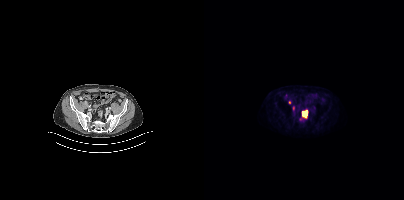
Coordinates are pixels of the whole 404×200 image, on the PET (right) panel. (showing 2 of 3 foci) PSMA-avid tumor lesion bounding box (x1, y1, x2, y2): x1=302 y1=110 x2=307 y2=118. Small PSMA-avid focus (2 to 4 PET voxels across) near (center x, center y): (289, 102).